Technique: Paired axial CT (left) and PSMA PET (right), [18F]PSMA-1007 tracer. slice position z = -768 mm.
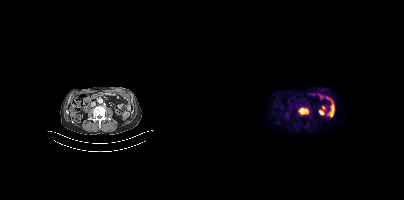
Findings: Coordinates are pixels of the whole 404×200 image, on the PET (right) panel. PSMA-avid tumor lesion bounding box (x0, y0)-(x1, y1): (298, 107)-(308, 115).